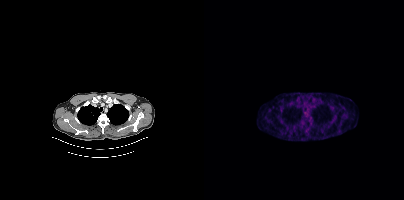
Findings: No PSMA-avid tumor lesions on this slice.
- Paired axial CT (left) and PSMA PET (right), [18F]PSMA-1007 tracer
- acquired on Siemens Biograph mCT Flow 20
- slice position z = 22 mm